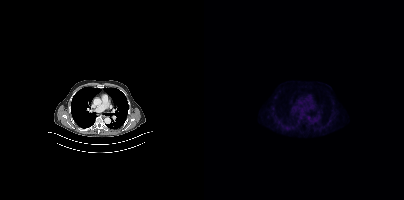
No tumor lesions annotated on this slice.
modality: PSMA PET/CT | tracer: 18F | view: axial | PET matrix: 200×200